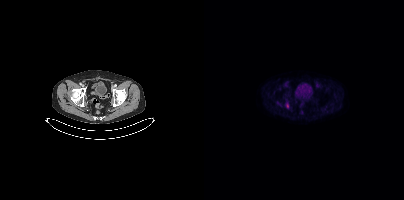
Coordinates are pixels of the whole 404×200 image, on the PET (right) panel. Small PSMA-avid focus (2 to 4 PET voxels across) near (center x, center y): (287, 106). Two-panel axial: CT | PSMA PET, 18F-PSMA tracer. Acquired on Siemens Biograph mCT Flow 20.